Technique: Two-panel axial: CT | PSMA PET, 18F-PSMA tracer. slice position z = -640 mm. PET matrix 200×200, 4.1 mm in-plane voxel size.
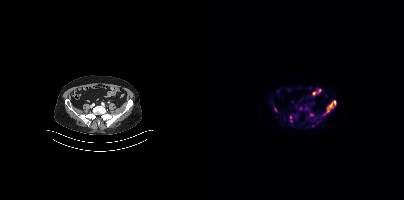
Findings: Coordinates are pixels of the whole 404×200 image, on the PET (right) panel. (showing 6 of 9 foci) PSMA-avid tumor lesion bounding box (x0,y0,x1,y1): [326,100,336,112]. Small PSMA-avid foci (2 to 4 PET voxels across) near (center x, center y): (311, 114); (275, 109); (300, 108); (290, 117); (313, 125).